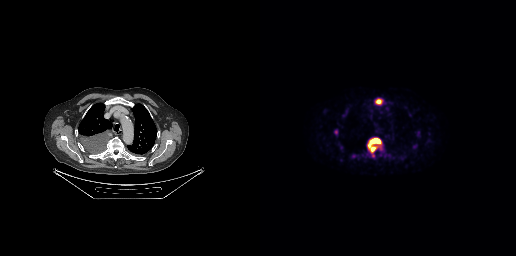
Coordinates are pixels of the whole 516×256 image, on the PET (right) panel. PSMA-avid tumor lesion bounding boxes (x0, y0)-(x1, y1): (367, 137)-(382, 152); (375, 98)-(382, 104). Small PSMA-avid focus (2 to 4 PET voxels across) near (center x, center y): (336, 131).